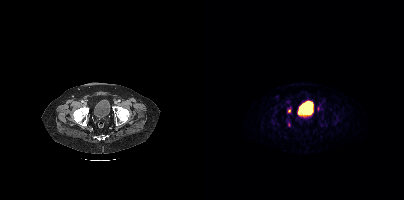
{"modality":"PSMA PET/CT","view":"axial","tracer":"[68Ga]Ga-PSMA-11","image_size":[404,200],"boxes_on":"pet_panel","coord_format":"x0,y0,x1,y1","lesion_bboxes":[],"small_foci_centers":[[289,111]]}